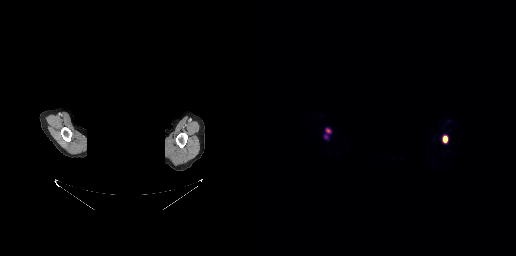
Findings: Coordinates are pixels of the whole 516×256 image, on the PET (right) panel. PSMA-avid tumor lesion bounding boxes (x0,y0,x1,y1): [443,136,447,142], [326,129,330,132].
- privacy masking over the head, with the pixels inside a rectangle set to black
- Left: CT. Right: PSMA PET, same axial level, 68Ga-PSMA tracer